Technique: Paired axial CT (left) and PSMA PET (right), [18F]PSMA-1007 tracer.
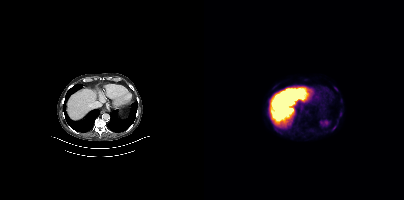
Findings: Coordinates are pixels of the whole 404×200 image, on the PET (right) panel. PSMA-avid tumor lesion bounding boxes (x0, y0)-(x1, y1): (332, 126)-(335, 130); (340, 112)-(341, 116).